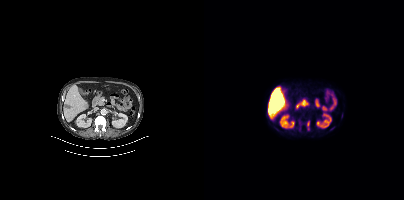
Coordinates are pixels of the whole 404×200 image, on the PET (right) panel. (showing 1 of 2 foci) PSMA-avid tumor lesion bounding box (x0, y0)-(x1, y1): (306, 120)-(309, 130).